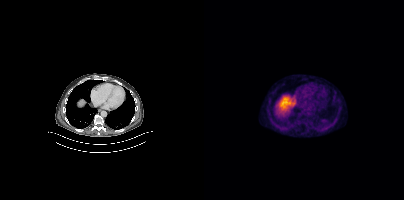
Two-panel axial: CT | PSMA PET, [18F]PSMA-1007 tracer. PET matrix 200×200, 4.1 mm in-plane voxel size. Negative for PSMA-avid disease on this slice.